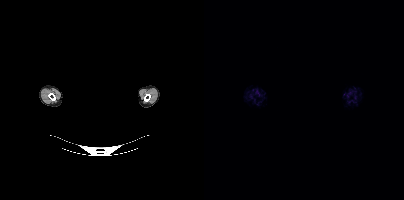
Left: CT. Right: PSMA PET, same axial level, 18F-PSMA tracer. Acquired on Siemens Biograph mCT Flow 20. PET matrix 200×200, 4.1 mm in-plane voxel size. Facial anatomy redacted by setting a rectangular region of the head to black. No tumor lesions annotated on this slice.